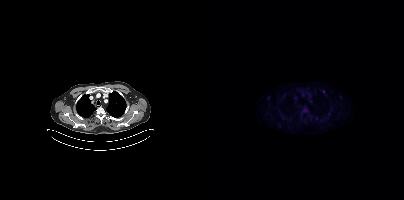
{"image_size":[404,200],"boxes_on":"pet_panel","coord_format":"x0,y0,x1,y1","partial":true,"lesion_bboxes":[],"small_foci_centers":[[268,97]],"modality":"PSMA PET/CT","view":"axial","tracer":"18F"}